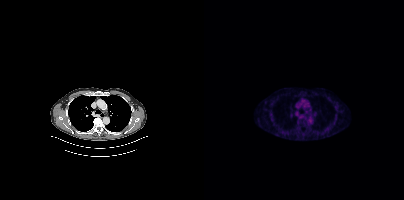
Coordinates are pixels of the whole 404×200 image, on the PET (right) panel. (showing 1 of 2 foci) Small PSMA-avid focus (2 to 4 PET voxels across) near (center x, center y): (271, 119).
modality: PSMA PET/CT | tracer: [18F]PSMA-1007 | view: axial | PET matrix: 200×200